Left: CT. Right: PSMA PET, same axial level, 18F tracer. Acquired on Siemens Biograph mCT Flow 20.
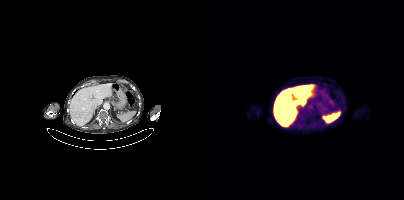
Negative for PSMA-avid disease on this slice.